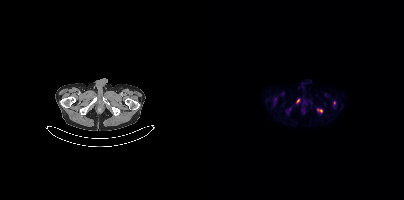
{"modality":"PSMA PET/CT","view":"axial","tracer":"18F","image_size":[404,200],"boxes_on":"pet_panel","coord_format":"x0,y0,x1,y1","lesion_bboxes":[[317,109,322,112]],"small_foci_centers":[[298,100],[334,103]]}